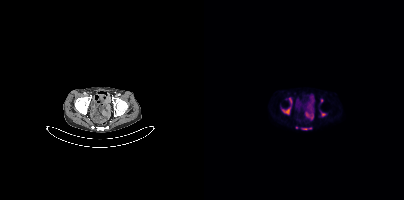
{"modality":"PSMA PET/CT","view":"axial","tracer":"[18F]PSMA-1007","image_size":[404,200],"boxes_on":"pet_panel","coord_format":"x0,y0,x1,y1","lesion_bboxes":[[282,107,290,114],[302,128,311,129],[289,98,291,103]],"small_foci_centers":[[323,114],[321,100],[296,127]]}